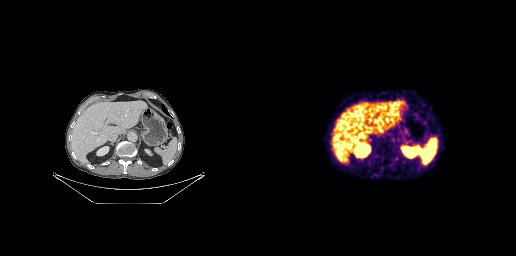
{"modality":"PSMA PET/CT","view":"axial","tracer":"68Ga","image_size":[516,256],"boxes_on":"pet_panel","coord_format":"x0,y0,x1,y1","partial":true,"lesion_bboxes":[]}